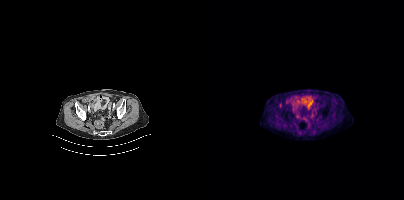
This slice has no annotated PSMA-avid lesion.